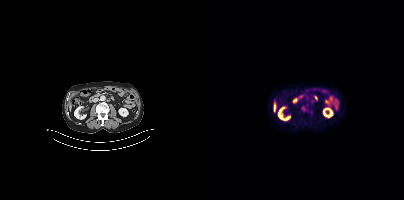
Coordinates are pixels of the whole 404×200 image, on the PET (right) panel. Small PSMA-avid focus (2 to 4 PET voxels across) near (center x, center y): (303, 108). Paired axial CT (left) and PSMA PET (right), [18F]PSMA-1007 tracer. Acquired on Siemens Biograph mCT Flow 20. Slice position z = -731 mm.